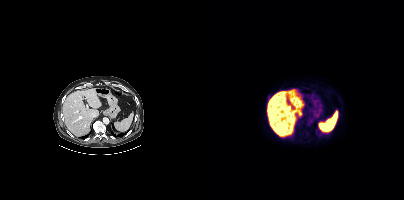
Findings: Coordinates are pixels of the whole 404×200 image, on the PET (right) panel. Small PSMA-avid focus (2 to 4 PET voxels across) near (center x, center y): (268, 97).
Technique: Paired axial CT (left) and PSMA PET (right), 18F-PSMA tracer. slice 247 of 435. PET matrix 200×200, 4.1 mm in-plane voxel size.